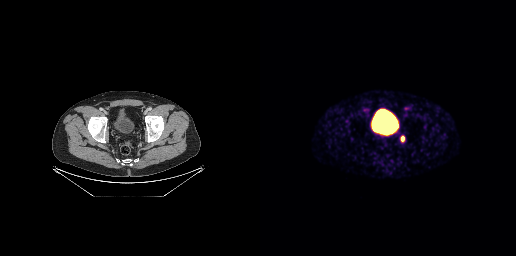
Coordinates are pixels of the whole 516×256 image, on the PET (right) panel. Small PSMA-avid focus (2 to 4 PET voxels across) near (center x, center y): (402, 138).